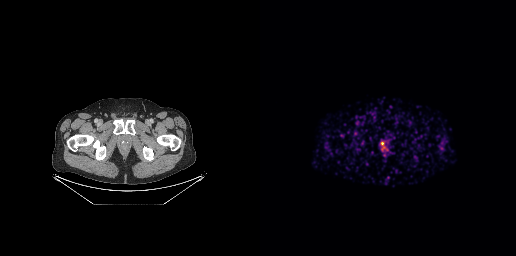
- Two-panel axial: CT | PSMA PET, 68Ga-PSMA tracer
- slice 45 of 263
- PET matrix 256×256, 2.7 mm in-plane voxel size
Findings: Coordinates are pixels of the whole 516×256 image, on the PET (right) panel. PSMA-avid tumor lesion bounding box (x0, y0)-(x1, y1): (381, 142)-(384, 146).